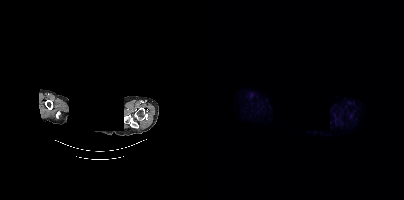
Facial anatomy redacted by setting a rectangular region of the head to black. Two-panel axial: CT | PSMA PET, 18F-PSMA tracer. Acquired on Siemens Biograph mCT Flow 20. Slice position z = -293 mm. PET matrix 200×200, 4.1 mm in-plane voxel size. No tumor lesions annotated on this slice.